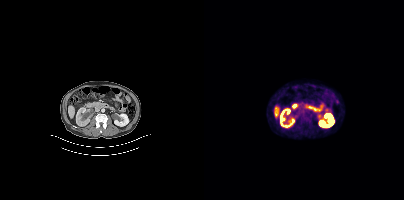
No PSMA-avid tumor lesions on this slice.